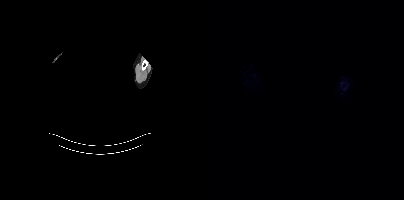
The face region was removed for patient privacy by blanking a rectangle over the head. Paired axial CT (left) and PSMA PET (right), 18F tracer. Slice 390 of 401. No tumor lesions annotated on this slice.